- Paired axial CT (left) and PSMA PET (right), 18F tracer
- acquired on Siemens Biograph mCT Flow 20
- slice position z = -958 mm
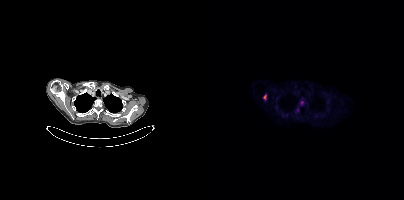
Findings: Coordinates are pixels of the whole 404×200 image, on the PET (right) panel. (showing 2 of 4 foci) PSMA-avid tumor lesion bounding box (x0, y0)-(x1, y1): (263, 94)-(266, 100). Small PSMA-avid focus (2 to 4 PET voxels across) near (center x, center y): (302, 102).